- Left: CT. Right: PSMA PET, same axial level, [18F]PSMA-1007 tracer
- slice position z = -1348 mm
- PET matrix 200×200, 4.1 mm in-plane voxel size
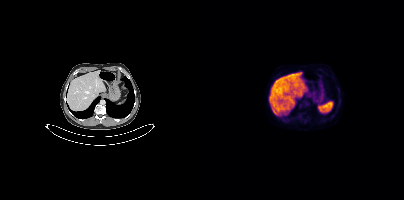
Findings: No PSMA-avid tumor lesions on this slice.